A rectangular block over the head has been blanked out for de-identification. Paired axial CT (left) and PSMA PET (right), [18F]PSMA-1007 tracer. Slice position z = -985 mm.
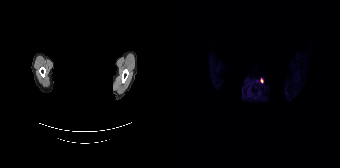
Negative for PSMA-avid disease on this slice.